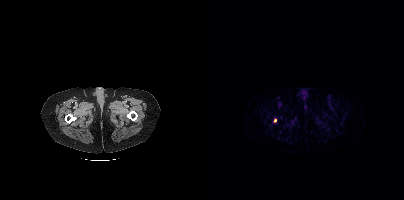
Coordinates are pixels of the whole 404×200 image, on the PET (right) panel. Small PSMA-avid focus (2 to 4 PET voxels across) near (center x, center y): (275, 121). Left: CT. Right: PSMA PET, same axial level, 68Ga-PSMA tracer.